modality: PSMA PET/CT | tracer: 18F-PSMA | view: axial
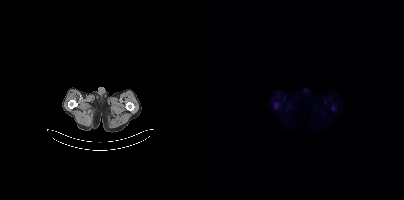
Negative for PSMA-avid disease on this slice.